Paired axial CT (left) and PSMA PET (right), 18F-PSMA tracer. Slice position z = -990 mm. PET matrix 200×200, 4.1 mm in-plane voxel size.
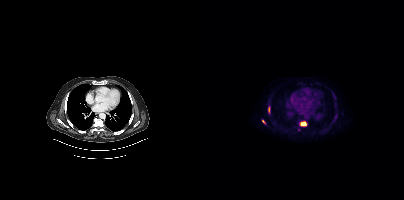
Coordinates are pixels of the whole 404×200 image, on the PET (right) panel. PSMA-avid tumor lesion bounding boxes (x1, y1, x2, y2): x1=300 y1=121 x2=306 y2=125; x1=268 y1=106 x2=270 y2=113; x1=333 y1=115 x2=337 y2=121. Small PSMA-avid foci (2 to 4 PET voxels across) near (center x, center y): (263, 121); (298, 129).